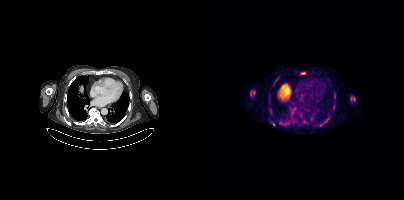
Technique: Two-panel axial: CT | PSMA PET, [18F]PSMA-1007 tracer. acquired on Siemens Biograph mCT Flow 20. PET matrix 200×200, 4.1 mm in-plane voxel size.
Findings: Coordinates are pixels of the whole 404×200 image, on the PET (right) panel. (showing 9 of 10 foci) PSMA-avid tumor lesion bounding boxes (x0,y0,x1,y1): [250,90,255,96], [350,96,355,101], [326,117,330,121], [319,122,323,126], [301,72,305,74], [334,93,335,98]. Small PSMA-avid foci (2 to 4 PET voxels across) near (center x, center y): (273, 124), (277, 78), (279, 122).